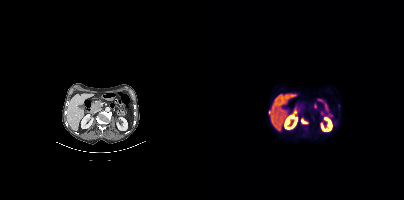
- Left: CT. Right: PSMA PET, same axial level, [18F]PSMA-1007 tracer
- PET matrix 200×200, 4.1 mm in-plane voxel size
Findings: Coordinates are pixels of the whole 404×200 image, on the PET (right) panel. (showing 2 of 4 foci) PSMA-avid tumor lesion bounding box (x1, y1, x2, y2): x1=302 y1=117 x2=305 y2=122. Small PSMA-avid focus (2 to 4 PET voxels across) near (center x, center y): (338, 106).